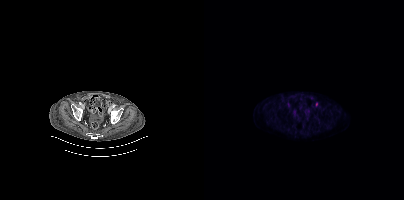
{"modality":"PSMA PET/CT","view":"axial","tracer":"18F-PSMA","image_size":[404,200],"boxes_on":"pet_panel","coord_format":"x0,y0,x1,y1","lesion_bboxes":[[316,102,317,106]]}